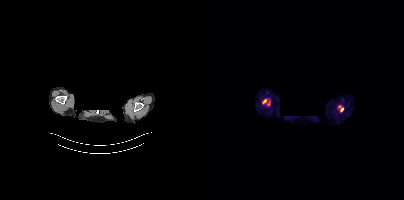
Two-panel axial: CT | PSMA PET, 18F tracer. Slice 327 of 367. Any black rectangle over the head is a privacy mask, not anatomy. No tumor lesions annotated on this slice.